- Paired axial CT (left) and PSMA PET (right), 18F-PSMA tracer
- acquired on Siemens Biograph mCT Flow 20
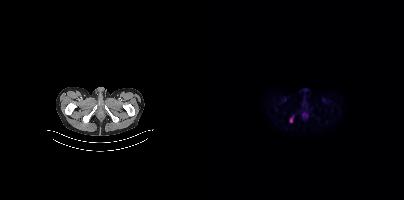
Findings: Coordinates are pixels of the whole 404×200 image, on the PET (right) panel. PSMA-avid tumor lesion bounding box (x0,y0,x1,y1): [290,118,292,122].